Left: CT. Right: PSMA PET, same axial level, [18F]PSMA-1007 tracer. Acquired on Siemens Biograph mCT Flow 20. Slice position z = -1066 mm.
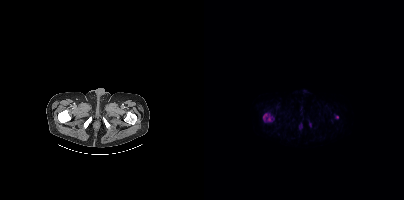
Coordinates are pixels of the whole 404×200 image, on the PET (right) panel. PSMA-avid tumor lesion bounding box (x1, y1, x2, y2): x1=263 y1=114 x2=272 y2=121. Small PSMA-avid focus (2 to 4 PET voxels across) near (center x, center y): (337, 117).